modality: PSMA PET/CT | tracer: [18F]PSMA-1007 | view: axial | PET matrix: 200×200
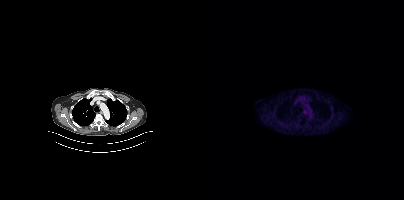
No tumor lesions annotated on this slice.